Paired axial CT (left) and PSMA PET (right), 18F tracer. Acquired on Siemens Biograph mCT Flow 20. Slice position z = -1308 mm. PET matrix 200×200, 4.1 mm in-plane voxel size.
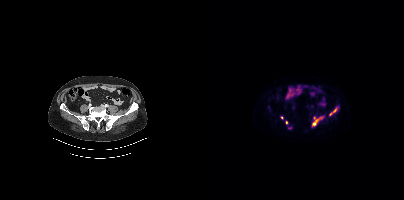
Coordinates are pixels of the whole 404×200 image, on the PET (right) panel. PSMA-avid tumor lesion bounding boxes (partial; 1 more focus not listed):
| # | x0 | y0 | x1 | y1 |
|---|---|---|---|---|
| 1 | 312 | 115 | 324 | 125 |
| 2 | 330 | 106 | 338 | 115 |
Small PSMA-avid foci (2 to 4 PET voxels across) near (center x, center y): (286, 122); (281, 117); (314, 117).